Left: CT. Right: PSMA PET, same axial level, 18F-PSMA tracer. Acquired on Siemens Biograph mCT Flow 20. Slice 333 of 405.
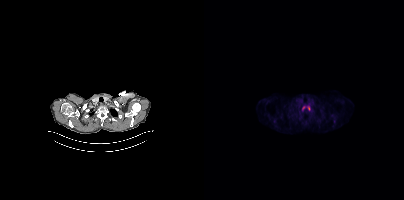
Coordinates are pixels of the whole 404×200 image, on the PET (right) panel. Small PSMA-avid foci (2 to 4 PET voxels across) near (center x, center y): (308, 107), (303, 107).